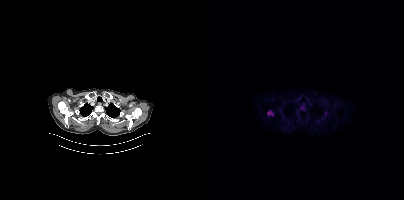
modality: PSMA PET/CT | tracer: [18F]PSMA-1007 | view: axial
Coordinates are pixels of the whole 404×200 image, on the PET (right) panel. PSMA-avid tumor lesion bounding box (x1, y1, x2, y2): x1=267 y1=111 x2=273 y2=115.